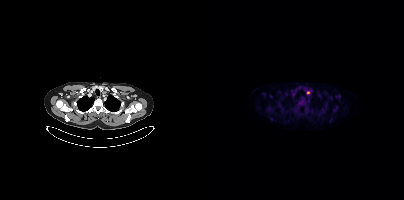
{"modality":"PSMA PET/CT","view":"axial","tracer":"[18F]PSMA-1007","image_size":[404,200],"boxes_on":"pet_panel","coord_format":"x0,y0,x1,y1","lesion_bboxes":[],"small_foci_centers":[[308,92]]}